Left: CT. Right: PSMA PET, same axial level, 18F-PSMA tracer. Acquired on Siemens Biograph mCT Flow 20. Slice 353 of 423.
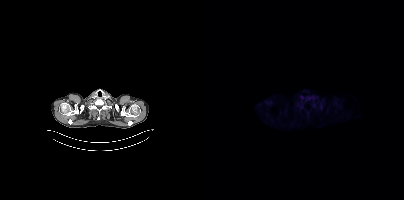
No PSMA-avid tumor lesions on this slice.